Left: CT. Right: PSMA PET, same axial level, 68Ga tracer. Slice 159 of 263.
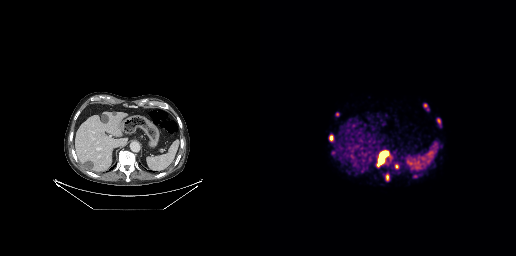
Coordinates are pixels of the whole 516×256 image, on the PET (right) panel. (showing 5 of 7 foci) PSMA-avid tumor lesion bounding boxes (x0, y0)-(x1, y1): (379, 151)-(388, 163) / (329, 135)-(333, 140) / (386, 174)-(388, 180) / (395, 164)-(398, 168). Small PSMA-avid focus (2 to 4 PET voxels across) near (center x, center y): (425, 105).